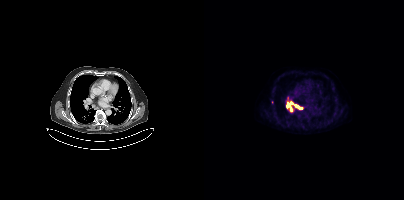
Coordinates are pixels of the whole 404×200 image, on the PET (right) panel. PSMA-avid tumor lesion bounding box (x0,y0,x1,y1): [295,105,302,109]. Two-panel axial: CT | PSMA PET, 18F-PSMA tracer. Slice position z = -493 mm.